Technique: Two-panel axial: CT | PSMA PET, 18F tracer. acquired on GE Discovery 690. slice position z = -367 mm. PET matrix 256×256, 2.7 mm in-plane voxel size.
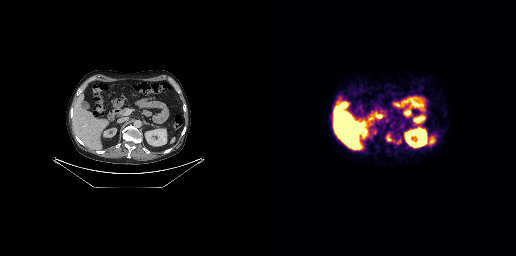
Findings: Coordinates are pixels of the whole 516×256 image, on the PET (right) panel. PSMA-avid tumor lesion bounding box (x1, y1, x2, y2): x1=386 y1=134 x2=391 y2=141. Small PSMA-avid focus (2 to 4 PET voxels across) near (center x, center y): (398, 141).